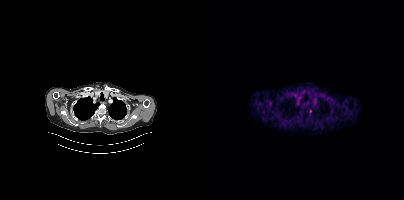
{"image_size":[404,200],"boxes_on":"pet_panel","coord_format":"x0,y0,x1,y1","lesion_bboxes":[],"small_foci_centers":[[310,111]],"modality":"PSMA PET/CT","view":"axial","tracer":"18F-PSMA"}